- Paired axial CT (left) and PSMA PET (right), 68Ga-PSMA tracer
- slice position z = -1161 mm
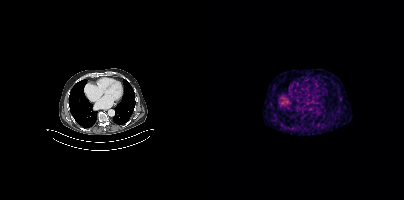
Findings: Coordinates are pixels of the whole 404×200 image, on the PET (right) panel. Small PSMA-avid focus (2 to 4 PET voxels across) near (center x, center y): (340, 98).